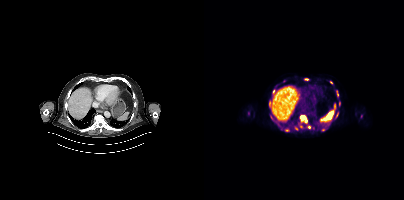
Coordinates are pixels of the whole 404×200 image, on the PET (right) panel. (showing 14 of 15 foci) PSMA-avid tumor lesion bounding boxes (x1, y1, x2, y2): x1=300 y1=115 x2=307 y2=122 | x1=299 y1=124 x2=303 y2=128 | x1=269 y1=102 x2=271 y2=109 | x1=273 y1=90 x2=275 y2=94 | x1=285 y1=129 x2=289 y2=131 | x1=335 y1=113 x2=338 y2=118 | x1=270 y1=115 x2=272 y2=119 | x1=336 y1=91 x2=338 y2=95. Small PSMA-avid foci (2 to 4 PET voxels across) near (center x, center y): (306, 79) | (339, 103) | (331, 82) | (323, 129) | (309, 127) | (295, 128).